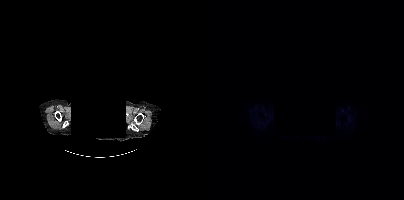
No PSMA-avid tumor lesions on this slice. Paired axial CT (left) and PSMA PET (right), 18F-PSMA tracer. Acquired on Siemens Biograph mCT Flow 20. PET matrix 200×200, 4.1 mm in-plane voxel size. Privacy masking over the head, with the pixels inside a rectangle set to black.